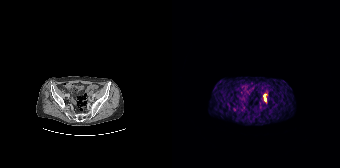
{"modality":"PSMA PET/CT","view":"axial","tracer":"[68Ga]Ga-PSMA-11","image_size":[340,168],"boxes_on":"pet_panel","coord_format":"x0,y0,x1,y1","lesion_bboxes":[],"small_foci_centers":[[264,99],[264,95]]}